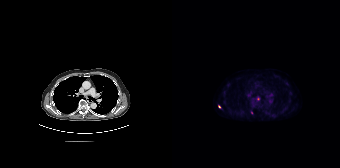
Findings: Coordinates are pixels of the whole 340×168 image, on the PET (right) panel. Small PSMA-avid foci (2 to 4 PET voxels across) near (center x, center y): (219, 106) / (270, 101) / (251, 112) / (258, 98).
Technique: Left: CT. Right: PSMA PET, same axial level, 18F tracer. slice position z = -788 mm.